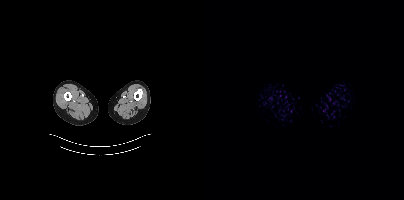
{"modality":"PSMA PET/CT","view":"axial","tracer":"[18F]PSMA-1007","image_size":[404,200],"boxes_on":"pet_panel","coord_format":"x0,y0,x1,y1","psma_avid_lesions":false}